Paired axial CT (left) and PSMA PET (right), [18F]PSMA-1007 tracer. Slice position z = -657 mm. PET matrix 200×200, 4.1 mm in-plane voxel size.
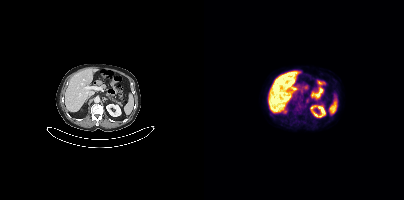
Coordinates are pixels of the whole 404×200 image, on the PET (right) panel. Small PSMA-avid focus (2 to 4 PET voxels across) near (center x, center y): (306, 100).